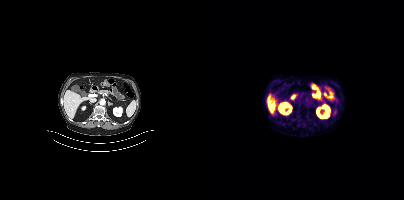
This slice has no annotated PSMA-avid lesion.